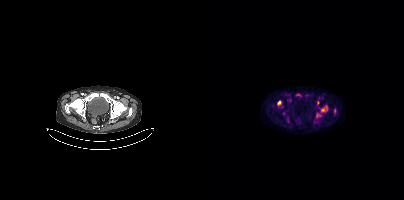
Technique: Left: CT. Right: PSMA PET, same axial level, 18F-PSMA tracer. PET matrix 200×200, 4.1 mm in-plane voxel size.
Findings: Coordinates are pixels of the whole 404×200 image, on the PET (right) panel. (showing 2 of 7 foci) PSMA-avid tumor lesion bounding box (x0,y0,x1,y1): [321,108,325,111]. Small PSMA-avid focus (2 to 4 PET voxels across) near (center x, center y): (278, 102).